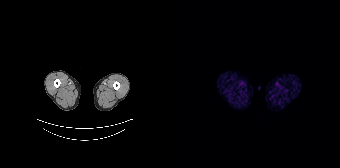
Two-panel axial: CT | PSMA PET, [68Ga]Ga-PSMA-11 tracer. No tumor lesions annotated on this slice.